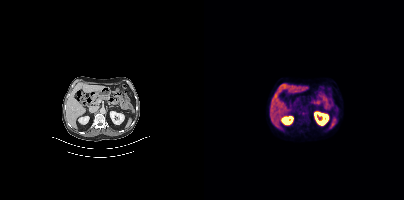
{"modality":"PSMA PET/CT","view":"axial","tracer":"[18F]PSMA-1007","image_size":[404,200],"boxes_on":"pet_panel","coord_format":"x0,y0,x1,y1","partial":true,"lesion_bboxes":[]}